Paired axial CT (left) and PSMA PET (right), 18F tracer. Slice 223 of 387. PET matrix 200×200, 4.1 mm in-plane voxel size.
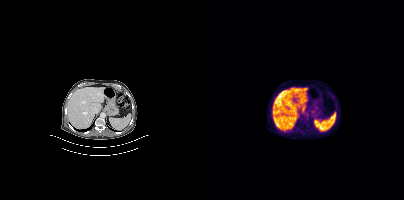
Negative for PSMA-avid disease on this slice.